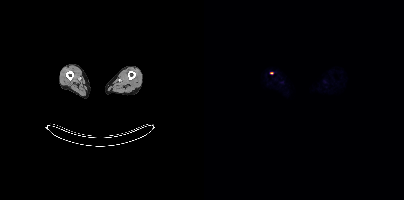
Coordinates are pixels of the whole 404×200 image, on the PET (right) panel. Small PSMA-avid focus (2 to 4 PET voxels across) near (center x, center y): (271, 72).